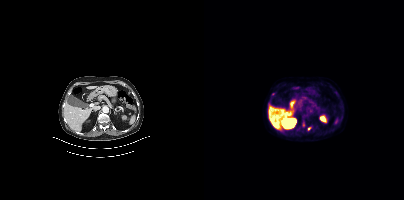
Coordinates are pixels of the whole 404×200 image, on the PET (right) panel. (showing 2 of 3 foci) Small PSMA-avid foci (2 to 4 PET voxels across) near (center x, center y): (309, 128) (273, 94).
modality: PSMA PET/CT | tracer: [18F]PSMA-1007 | view: axial | PET matrix: 200×200